Two-panel axial: CT | PSMA PET, [18F]PSMA-1007 tracer.
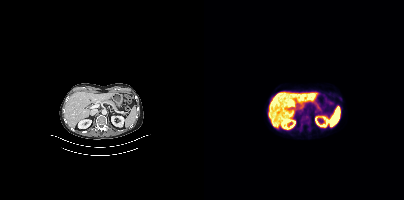
No tumor lesions annotated on this slice.